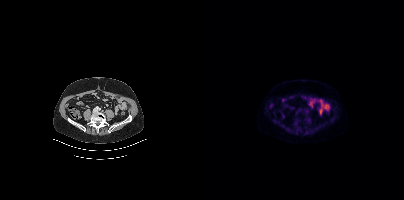
Negative for PSMA-avid disease on this slice.